Left: CT. Right: PSMA PET, same axial level, 68Ga tracer. Acquired on Siemens Biograph mCT Flow 20. PET matrix 200×200, 4.1 mm in-plane voxel size.
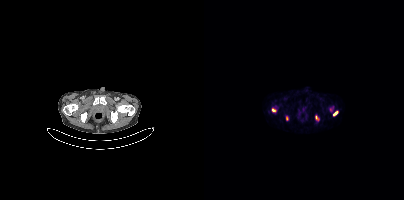
Coordinates are pixels of the whole 404×200 image, on the PET (right) panel. PSMA-avid tumor lesion bounding boxes:
| # | x0 | y0 | x1 | y1 |
|---|---|---|---|---|
| 1 | 333 | 111 | 337 | 115 |
| 2 | 315 | 116 | 318 | 120 |
| 3 | 286 | 116 | 288 | 120 |
Small PSMA-avid focus (2 to 4 PET voxels across) near (center x, center y): (273, 109).